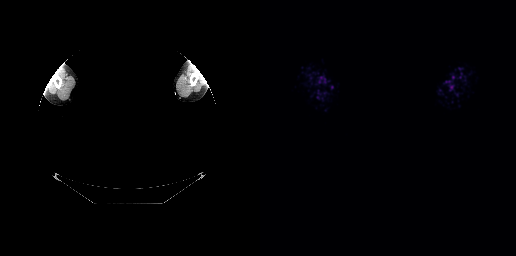
Findings: Negative for PSMA-avid disease on this slice.
Technique: Two-panel axial: CT | PSMA PET, 68Ga tracer. acquired on GE Discovery 690. PET matrix 256×256, 2.7 mm in-plane voxel size.
Note: De-identified by setting a box covering the face to black before release.